Head region blanked for anonymization (face removed).
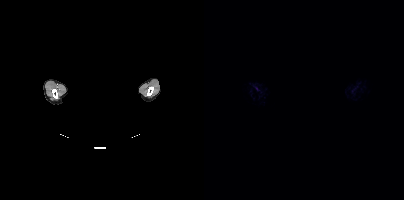
Negative for PSMA-avid disease on this slice.